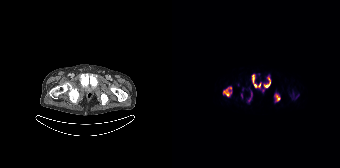
Coordinates are pixels of the whole 340×168 image, on the PET (right) panel. (showing 7 of 8 foci) PSMA-avid tumor lesion bounding boxes (x0,y0,x1,y1): [223,86,231,96], [252,74,261,88], [264,75,270,88], [274,93,280,101], [248,92,252,101], [295,94,299,98]. Small PSMA-avid focus (2 to 4 PET voxels across) near (center x, center y): (241, 95). Paired axial CT (left) and PSMA PET (right), [18F]PSMA-1007 tracer. Acquired on Siemens Biograph 64-4R TruePoint.